Left: CT. Right: PSMA PET, same axial level, 18F tracer. Acquired on GE Discovery 690. Slice 223 of 371. PET matrix 256×256, 2.7 mm in-plane voxel size.
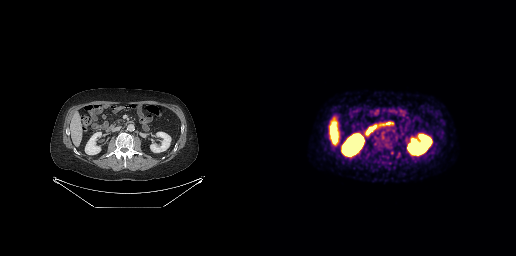
Negative for PSMA-avid disease on this slice.